Two-panel axial: CT | PSMA PET, 18F tracer. PET matrix 200×200, 4.1 mm in-plane voxel size.
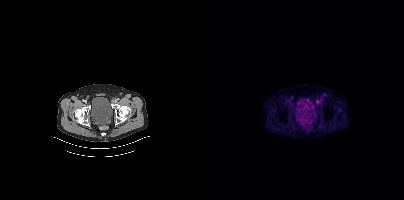
Coordinates are pixels of the whole 404×200 image, on the PET (right) panel. Small PSMA-avid focus (2 to 4 PET voxels across) near (center x, center y): (317, 101).